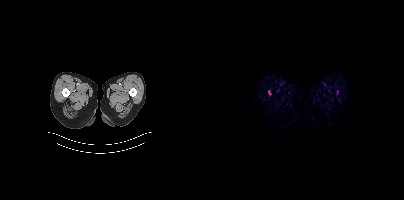
{"image_size":[404,200],"boxes_on":"pet_panel","coord_format":"x0,y0,x1,y1","partial":true,"lesion_bboxes":[],"small_foci_centers":[[269,91]],"modality":"PSMA PET/CT","view":"axial","tracer":"[18F]PSMA-1007"}